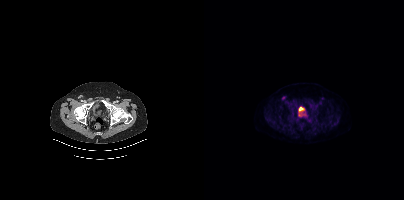
- Left: CT. Right: PSMA PET, same axial level, 18F-PSMA tracer
- slice position z = -1470 mm
Findings: Coordinates are pixels of the whole 404×200 image, on the PET (right) panel. Small PSMA-avid focus (2 to 4 PET voxels across) near (center x, center y): (283, 97).